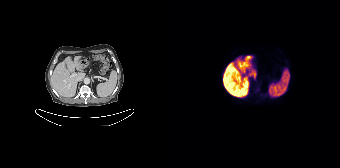
Negative for PSMA-avid disease on this slice.